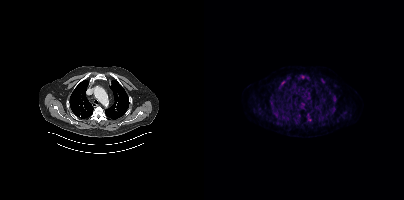
Technique: Two-panel axial: CT | PSMA PET, 18F tracer. slice 349 of 454.
Findings: Coordinates are pixels of the whole 404×200 image, on the PET (right) panel. (showing 10 of 15 foci) PSMA-avid tumor lesion bounding boxes (x0,y0,x1,y1): [275,112,279,117] [328,111,333,115] [321,79,325,83] [301,75,307,78] [270,101,273,105] [343,112,346,116] [333,99,335,103]. Small PSMA-avid foci (2 to 4 PET voxels across) near (center x, center y): (283, 82) (294, 119) (289, 115).